Technique: Left: CT. Right: PSMA PET, same axial level, 18F-PSMA tracer.
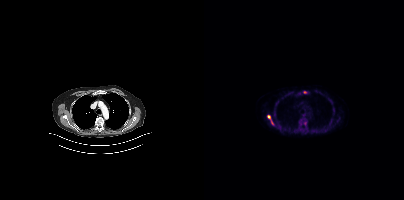
Findings: Coordinates are pixels of the whole 404×200 image, on the PET (right) panel. (showing 4 of 5 foci) PSMA-avid tumor lesion bounding box (x0,y0,x1,y1): [267,115,274,125]. Small PSMA-avid foci (2 to 4 PET voxels across) near (center x, center y): (304, 92), (305, 123), (327, 128).